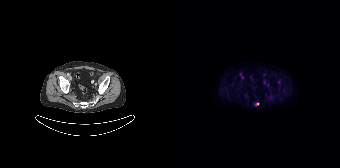
Two-panel axial: CT | PSMA PET, [18F]PSMA-1007 tracer. Acquired on Siemens Biograph 64-4R TruePoint. Slice 39 of 165. PET matrix 168×168, 4.1 mm in-plane voxel size. Coordinates are pixels of the whole 340×168 image, on the PET (right) panel. Small PSMA-avid focus (2 to 4 PET voxels across) near (center x, center y): (257, 103).